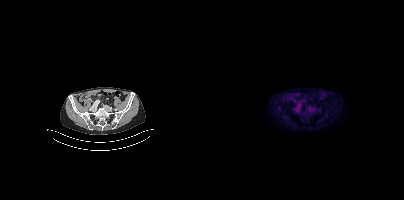
Coordinates are pixels of the whole 404×200 image, on the PET (right) panel. Small PSMA-avid focus (2 to 4 PET voxels across) near (center x, center y): (279, 108).